Left: CT. Right: PSMA PET, same axial level, [18F]PSMA-1007 tracer. Slice 428 of 448. An anonymization step blacked out a rectangle over the head in this scan.
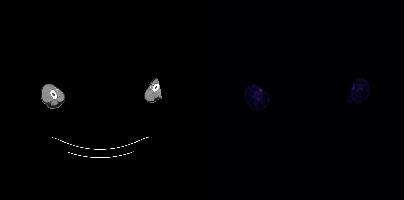
No tumor lesions annotated on this slice.